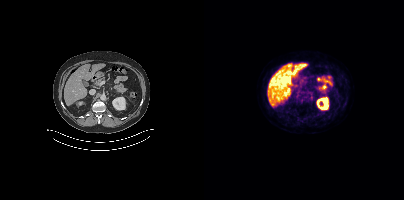
{"modality":"PSMA PET/CT","view":"axial","tracer":"[18F]PSMA-1007","image_size":[404,200],"boxes_on":"pet_panel","coord_format":"x0,y0,x1,y1","lesion_bboxes":[[309,94,314,99],[299,99,303,103]]}